Two-panel axial: CT | PSMA PET, 18F tracer. Acquired on Siemens Biograph mCT Flow 20. Slice 130 of 405.
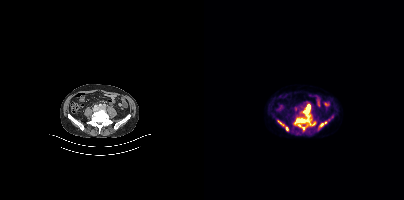
Coordinates are pixels of the whole 404×200 image, on the PET (right) panel. (showing 6 of 7 foci) PSMA-avid tumor lesion bounding boxes (x0, y0)-(x1, y1): (294, 105)-(315, 125) | (298, 124)-(304, 129). Small PSMA-avid foci (2 to 4 PET voxels across) near (center x, center y): (321, 124) | (287, 128) | (279, 122) | (325, 122).